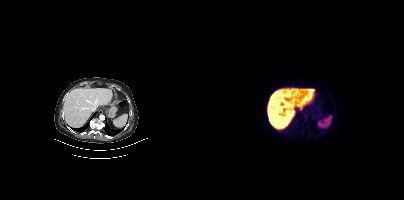
Paired axial CT (left) and PSMA PET (right), [18F]PSMA-1007 tracer. Slice position z = -630 mm. Negative for PSMA-avid disease on this slice.